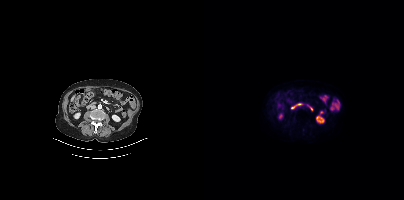
Negative for PSMA-avid disease on this slice.
modality: PSMA PET/CT | tracer: 18F | view: axial